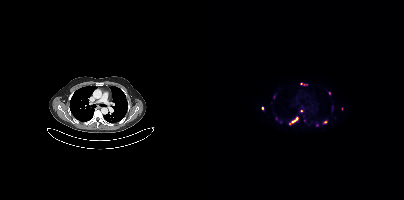
Coordinates are pixels of the whole 404×200 image, on the PET (right) panel. (showing 8 of 11 foci) PSMA-avid tumor lesion bounding boxes (x0,y0,x1,y1): [290,117,298,124], [301,83,307,85]. Small PSMA-avid foci (2 to 4 PET voxels across) near (center x, center y): (325, 122), (329, 93), (276, 118), (262, 107), (301, 110), (280, 121).